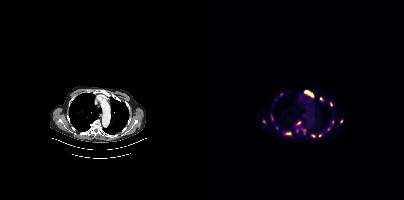
Findings: Coordinates are pixels of the whole 404×200 image, on the PET (right) panel. (showing 13 of 16 foci) PSMA-avid tumor lesion bounding boxes (x0,y0,x1,y1): [305,91,312,96]; [285,132,291,134]; [311,134,315,137]; [302,129,305,133]; [271,115,273,120]. Small PSMA-avid foci (2 to 4 PET voxels across) near (center x, center y): (298, 122); (328, 128); (276, 127); (320, 135); (320, 98); (340, 121); (332, 122); (263, 121).
Technique: Paired axial CT (left) and PSMA PET (right), [68Ga]Ga-PSMA-11 tracer.